Privacy masking over the head, with the pixels inside a rectangle set to black.
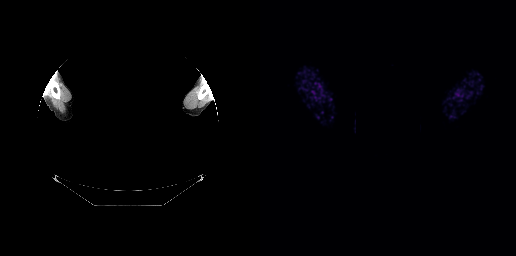
Negative for PSMA-avid disease on this slice.